- Left: CT. Right: PSMA PET, same axial level, [18F]PSMA-1007 tracer
- acquired on Siemens Biograph mCT Flow 20
- slice 418 of 448
- a rectangle over the head was blacked out to remove identifiable facial features
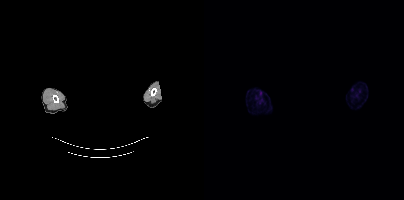
Findings: This slice has no annotated PSMA-avid lesion.